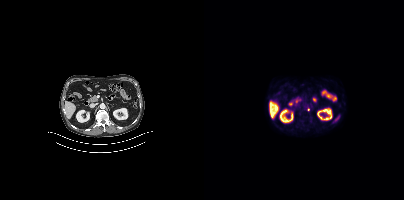
Paired axial CT (left) and PSMA PET (right), 18F tracer. Slice 209 of 421. Coordinates are pixels of the whole 404×200 image, on the PET (right) panel. Small PSMA-avid focus (2 to 4 PET voxels across) near (center x, center y): (308, 109).